Paired axial CT (left) and PSMA PET (right), [18F]PSMA-1007 tracer.
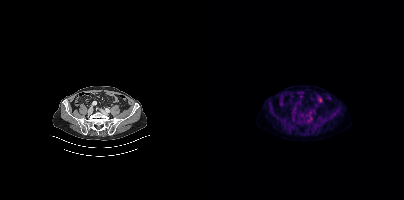
Coordinates are pixels of the whole 404×200 image, on the PET (right) panel. Small PSMA-avid foci (2 to 4 PET voxels across) near (center x, center y): (311, 118), (294, 112).